- an anonymization step blacked out a rectangle over the head in this scan
- Two-panel axial: CT | PSMA PET, 18F-PSMA tracer
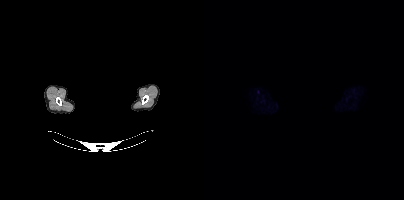
Findings: Negative for PSMA-avid disease on this slice.